Technique: Paired axial CT (left) and PSMA PET (right), 68Ga-PSMA tracer. PET matrix 256×256, 2.7 mm in-plane voxel size.
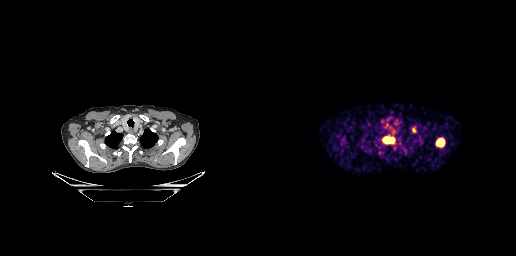
Findings: Coordinates are pixels of the whole 516×256 image, on the PET (right) panel. (showing 4 of 5 foci) PSMA-avid tumor lesion bounding boxes (x1, y1, x2, y2): x1=383 y1=137 x2=394 y2=143 / x1=437 y1=139 x2=444 y2=145 / x1=412 y1=126 x2=415 y2=130. Small PSMA-avid focus (2 to 4 PET voxels across) near (center x, center y): (379, 152).